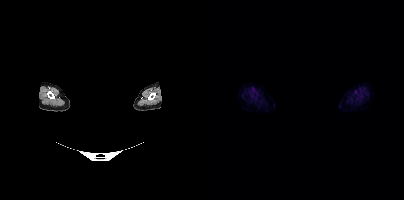
The head region is masked for de-identification. Paired axial CT (left) and PSMA PET (right), 18F tracer. Negative for PSMA-avid disease on this slice.